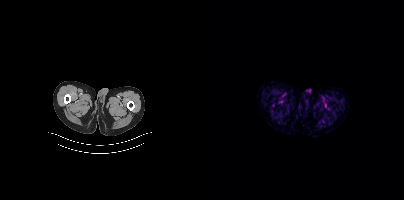
modality: PSMA PET/CT | tracer: 18F-PSMA | view: axial
This slice has no annotated PSMA-avid lesion.